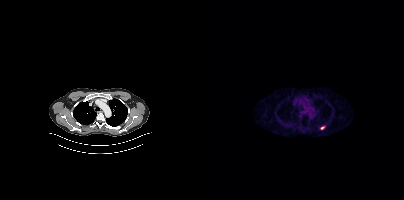
Coordinates are pixels of the whole 404×200 image, on the PET (right) panel. PSMA-avid tumor lesion bounding box (x1, y1, x2, y2): x1=320 y1=126 x2=324 y2=129.